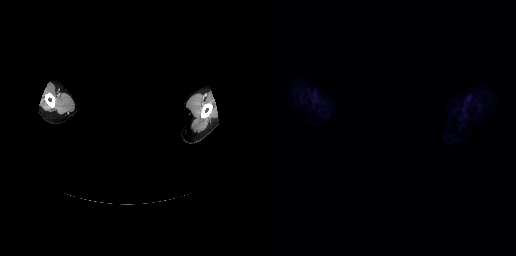
A rectangle over the head was blacked out to remove identifiable facial features.
Negative for PSMA-avid disease on this slice.